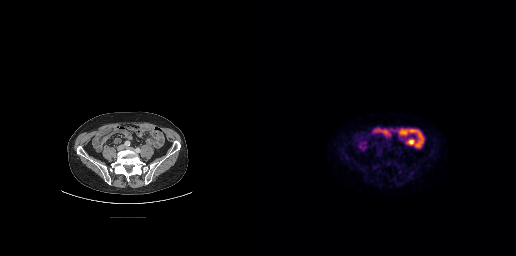
Paired axial CT (left) and PSMA PET (right), 18F tracer. Slice position z = -527 mm. PET matrix 256×256, 2.7 mm in-plane voxel size. Coordinates are pixels of the whole 516×256 image, on the PET (right) panel. Small PSMA-avid focus (2 to 4 PET voxels across) near (center x, center y): (389, 163).